- Paired axial CT (left) and PSMA PET (right), 18F tracer
- acquired on Siemens Biograph mCT Flow 20
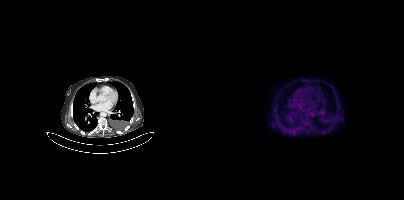
Findings: Coordinates are pixels of the whole 404×200 image, on the PET (right) panel. PSMA-avid tumor lesion bounding box (x0,y0,x1,y1): [321,131,325,133].